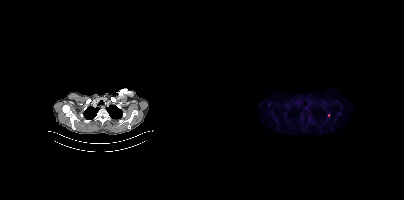
Two-panel axial: CT | PSMA PET, 18F-PSMA tracer. Acquired on Siemens Biograph mCT Flow 20. PET matrix 200×200, 4.1 mm in-plane voxel size. Coordinates are pixels of the whole 404×200 image, on the PET (right) panel. (showing 1 of 2 foci) Small PSMA-avid focus (2 to 4 PET voxels across) near (center x, center y): (328, 115).